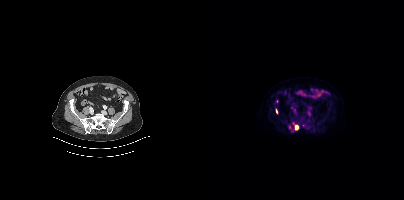
Technique: Left: CT. Right: PSMA PET, same axial level, 18F tracer. acquired on Siemens Biograph mCT Flow 20.
Findings: Coordinates are pixels of the whole 404×200 image, on the PET (right) panel. (showing 4 of 5 foci) PSMA-avid tumor lesion bounding box (x0,y0,x1,y1): [293,123,298,130]. Small PSMA-avid foci (2 to 4 PET voxels across) near (center x, center y): (277, 101), (276, 111), (289, 127).